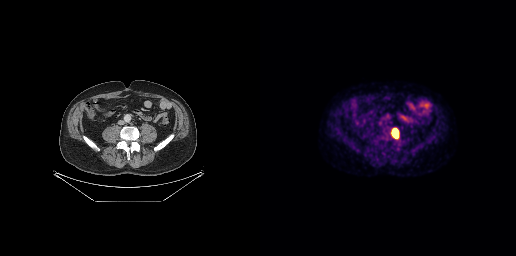
Coordinates are pixels of the whole 516×256 image, on the PET (right) panel. PSMA-avid tumor lesion bounding box (x0, y0)-(x1, y1): (392, 128)-(398, 138).
modality: PSMA PET/CT | tracer: 18F | view: axial